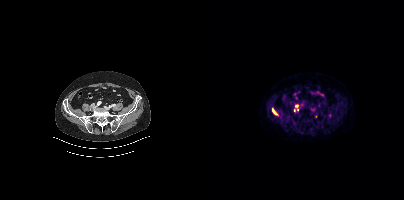
{"modality":"PSMA PET/CT","view":"axial","tracer":"18F-PSMA","image_size":[404,200],"boxes_on":"pet_panel","coord_format":"x0,y0,x1,y1","partial":true,"lesion_bboxes":[[272,109,276,114]],"small_foci_centers":[[296,105],[315,116]]}